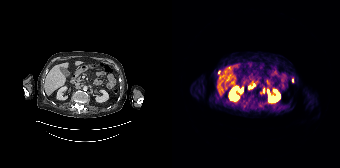
modality: PSMA PET/CT | tracer: 68Ga-PSMA | view: axial
Coordinates are pixels of the whole 340×168 image, on the PET (right) panel. (showing 2 of 5 foci) Small PSMA-avid foci (2 to 4 PET voxels across) near (center x, center y): (263, 90) | (253, 85).